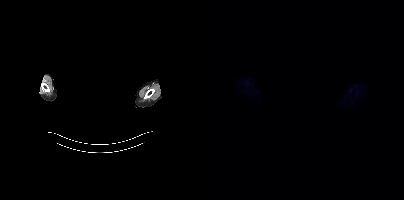
This slice has no annotated PSMA-avid lesion.
The head region is masked for de-identification.